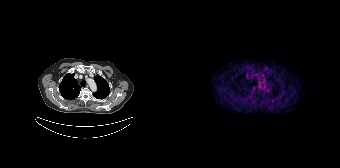
This slice has no annotated PSMA-avid lesion.